Technique: Left: CT. Right: PSMA PET, same axial level, 18F-PSMA tracer. acquired on Siemens Biograph mCT Flow 20.
Note: Any black rectangle over the head is a privacy mask, not anatomy.
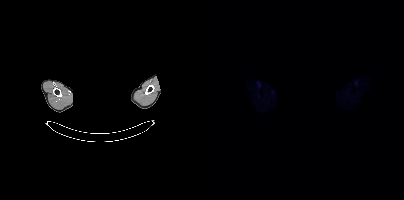
Findings: No tumor lesions annotated on this slice.